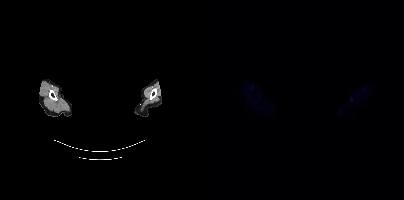
{"image_size":[404,200],"boxes_on":"pet_panel","coord_format":"x0,y0,x1,y1","psma_avid_lesions":false,"deidentification":"face masked with black rectangle","modality":"PSMA PET/CT","view":"axial","tracer":"[18F]PSMA-1007"}